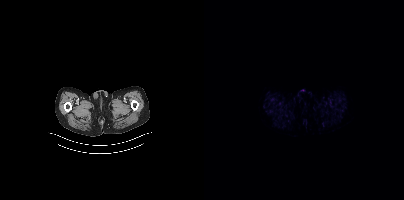
Findings: This slice has no annotated PSMA-avid lesion.
- Two-panel axial: CT | PSMA PET, 18F tracer
- acquired on Siemens Biograph mCT Flow 20